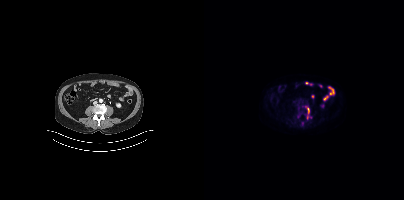
Coordinates are pixels of the whole 404×200 image, on the PET (right) panel. PSMA-avid tumor lesion bounding box (x0, y0)-(x1, y1): (305, 106)-(309, 114). Small PSMA-avid focus (2 to 4 PET voxels across) near (center x, center y): (307, 117).